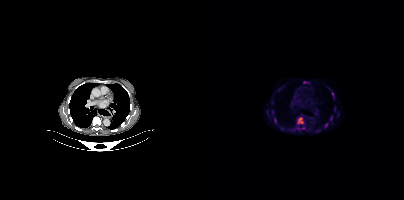
Coordinates are pixels of the whole 404×200 image, on the PET (right) panel. PSMA-avid tumor lesion bounding boxes (partial; 2 more foci not listed):
| # | x0 | y0 | x1 | y1 |
|---|---|---|---|---|
| 1 | 297 | 117 | 303 | 124 |
| 2 | 274 | 118 | 276 | 122 |
| 3 | 303 | 82 | 307 | 83 |
Small PSMA-avid foci (2 to 4 PET voxels across) near (center x, center y): (326, 125); (332, 93); (272, 111); (331, 118).
Two-panel axial: CT | PSMA PET, 18F-PSMA tracer. PET matrix 200×200, 4.1 mm in-plane voxel size.